Paired axial CT (left) and PSMA PET (right), [18F]PSMA-1007 tracer. PET matrix 200×200, 4.1 mm in-plane voxel size.
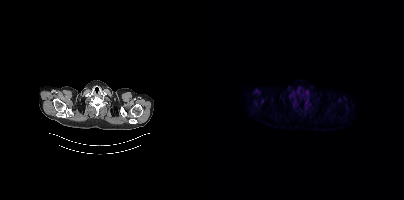
This slice has no annotated PSMA-avid lesion.